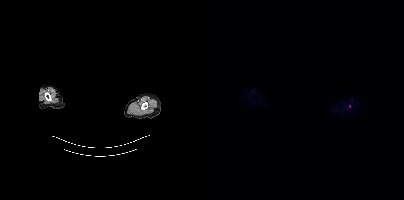
The head region is masked for de-identification.
This slice has no annotated PSMA-avid lesion.